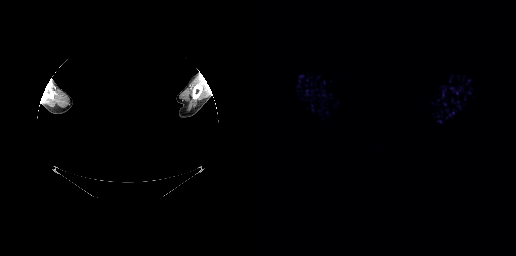
Findings: No PSMA-avid tumor lesions on this slice.
- Paired axial CT (left) and PSMA PET (right), [68Ga]Ga-PSMA-11 tracer
- acquired on GE Discovery 690
- PET matrix 256×256, 2.7 mm in-plane voxel size
- a rectangle over the head was blacked out to remove identifiable facial features